Left: CT. Right: PSMA PET, same axial level, 18F tracer. Acquired on Siemens Biograph mCT Flow 20. PET matrix 200×200, 4.1 mm in-plane voxel size.
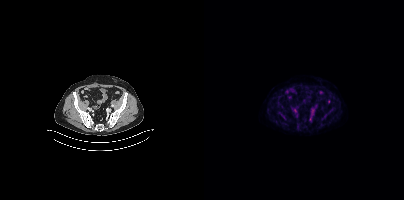
Coordinates are pixels of the whole 404×200 image, on the PET (right) panel. PSMA-avid tumor lesion bounding boxes (partial; 1 more focus not listed):
| # | x0 | y0 | x1 | y1 |
|---|---|---|---|---|
| 1 | 321 | 115 | 325 | 119 |
Small PSMA-avid foci (2 to 4 PET voxels across) near (center x, center y): (279, 113); (284, 117).